Two-panel axial: CT | PSMA PET, 68Ga-PSMA tracer. Acquired on Siemens Biograph mCT Flow 20. Slice position z = -1229 mm. PET matrix 200×200, 4.1 mm in-plane voxel size.
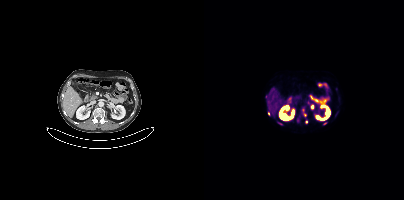
Coordinates are pixels of the whole 404×200 image, on the PET (right) panel. (showing 5 of 7 foci) PSMA-avid tumor lesion bounding boxes (x1, y1, x2, y2): x1=296 y1=118 x2=300 y2=122 / x1=323 y1=122 x2=327 y2=124. Small PSMA-avid foci (2 to 4 PET voxels across) near (center x, center y): (268, 113) / (279, 123) / (306, 121).